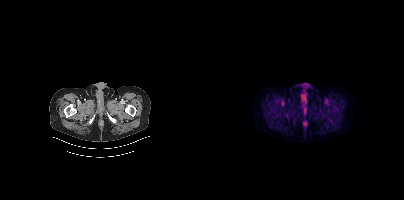
No PSMA-avid tumor lesions on this slice.